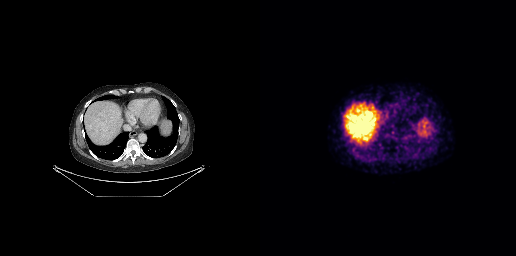
Findings: This slice has no annotated PSMA-avid lesion.
Technique: Left: CT. Right: PSMA PET, same axial level, 68Ga-PSMA tracer. acquired on GE Discovery 690. slice position z = -500 mm.